Left: CT. Right: PSMA PET, same axial level, [18F]PSMA-1007 tracer. Acquired on Siemens Biograph mCT Flow 20. Slice position z = -526 mm. PET matrix 200×200, 4.1 mm in-plane voxel size.
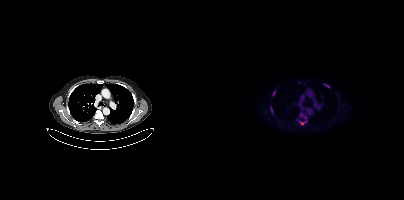
Coordinates are pixels of the whole 404×200 image, on the PET (right) panel. (showing 4 of 5 foci) PSMA-avid tumor lesion bounding boxes (x0, y0)-(x1, y1): (272, 91)-(275, 96) | (324, 84)-(329, 87) | (271, 107)-(273, 113). Small PSMA-avid focus (2 to 4 PET voxels across) near (center x, center y): (301, 123).